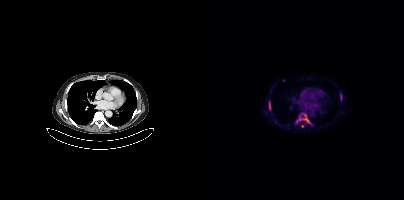
modality: PSMA PET/CT | tracer: [18F]PSMA-1007 | view: axial | PET matrix: 200×200
Coordinates are pixels of the whole 404×200 image, on the PET (right) panel. (showing 3 of 5 foci) PSMA-avid tumor lesion bounding boxes (x0, y0)-(x1, y1): (297, 114)-(309, 122) / (269, 102)-(270, 110) / (340, 94)-(342, 100).